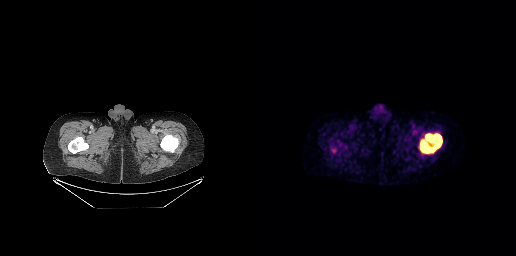
Left: CT. Right: PSMA PET, same axial level, 18F tracer. Acquired on GE Discovery 690. Slice position z = -997 mm. PET matrix 256×256, 2.7 mm in-plane voxel size. Coordinates are pixels of the whole 516×256 image, on the PET (right) panel. PSMA-avid tumor lesion bounding box (x1, y1, x2, y2): x1=420 y1=133 x2=442 y2=153.